- Paired axial CT (left) and PSMA PET (right), 18F tracer
- slice position z = -1141 mm
- PET matrix 200×200, 4.1 mm in-plane voxel size
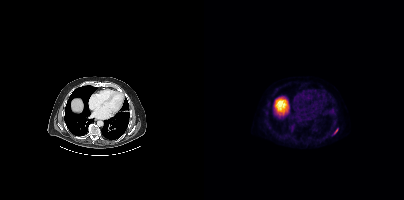
Findings: Coordinates are pixels of the whole 404×200 image, on the PET (right) panel. PSMA-avid tumor lesion bounding box (x0, y0)-(x1, y1): (334, 129)-(337, 133).